modality: PSMA PET/CT | tracer: 18F-PSMA | view: axial
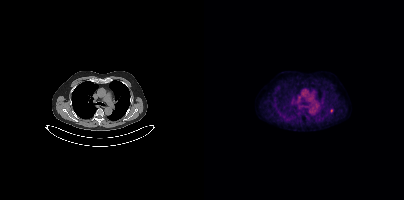
Coordinates are pixels of the whole 404×200 image, on the PET (right) panel. Small PSMA-avid focus (2 to 4 PET voxels across) near (center x, center y): (331, 110).